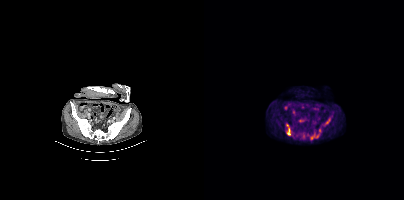
{"modality":"PSMA PET/CT","view":"axial","tracer":"18F","image_size":[404,200],"boxes_on":"pet_panel","coord_format":"x0,y0,x1,y1","partial":true,"lesion_bboxes":[[310,129,321,139],[286,124,291,135],[325,117,330,124],[293,135,300,139]],"small_foci_centers":[[304,138]]}